Technique: Paired axial CT (left) and PSMA PET (right), [18F]PSMA-1007 tracer. PET matrix 200×200, 4.1 mm in-plane voxel size.
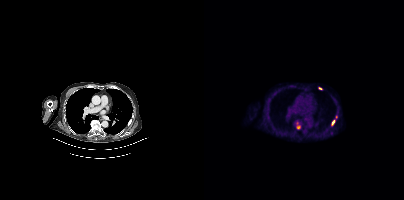
Findings: Coordinates are pixels of the whole 404×200 image, on the PET (right) panel. PSMA-avid tumor lesion bounding box (x0,y0,x1,y1): [331,119,335,125]. Small PSMA-avid foci (2 to 4 PET voxels across) near (center x, center y): (320, 88), (298, 127), (336, 117).